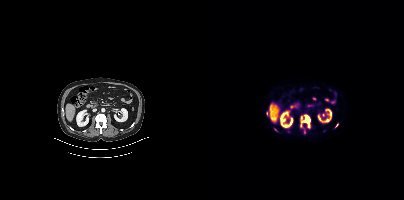
Coordinates are pixels of the whole 404×200 image, on the PET (right) panel. (showing 5 of 7 foci) PSMA-avid tumor lesion bounding boxes (x1, y1, x2, y2): x1=302 y1=115 x2=310 y2=127 | x1=304 y1=129 x2=305 y2=133. Small PSMA-avid foci (2 to 4 PET voxels across) near (center x, center y): (267, 113) | (275, 129) | (337, 125).
modality: PSMA PET/CT | tracer: 18F-PSMA | view: axial